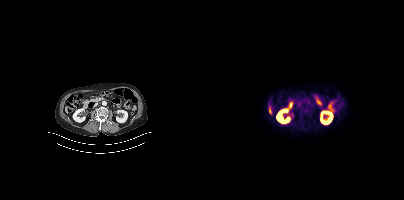
{"modality":"PSMA PET/CT","view":"axial","tracer":"18F-PSMA","image_size":[404,200],"boxes_on":"pet_panel","coord_format":"x0,y0,x1,y1","psma_avid_lesions":false}